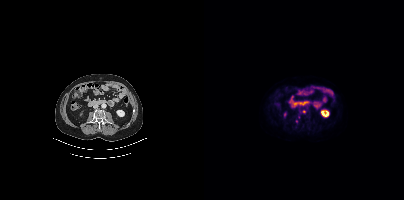
Coordinates are pixels of the whole 404×200 image, on the PET (right) panel. Small PSMA-avid focus (2 to 4 PET voxels across) near (center x, center y): (303, 111).
modality: PSMA PET/CT | tracer: 18F-PSMA | view: axial | PET matrix: 200×200